Two-panel axial: CT | PSMA PET, [18F]PSMA-1007 tracer.
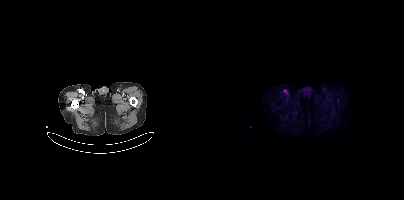
Coordinates are pixels of the whole 404×200 image, on the PET (right) panel. (showing 1 of 2 foci) PSMA-avid tumor lesion bounding box (x1, y1, x2, y2): x1=284 y1=90 x2=288 y2=93.